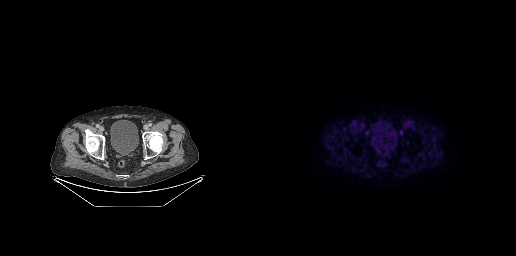
Technique: Left: CT. Right: PSMA PET, same axial level, 18F-PSMA tracer.
Findings: This slice has no annotated PSMA-avid lesion.